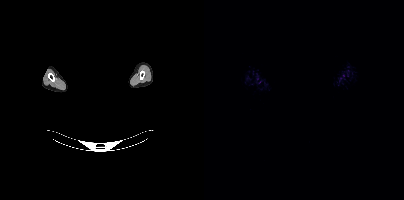
Paired axial CT (left) and PSMA PET (right), 18F tracer. Slice 423 of 423. PET matrix 200×200, 4.1 mm in-plane voxel size. Facial anatomy redacted by setting a rectangular region of the head to black. This slice has no annotated PSMA-avid lesion.